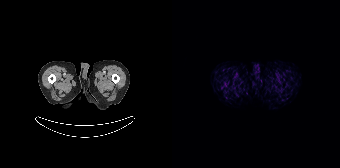
Paired axial CT (left) and PSMA PET (right), 68Ga tracer. Slice 5 of 165. PET matrix 168×168, 4.1 mm in-plane voxel size. This slice has no annotated PSMA-avid lesion.